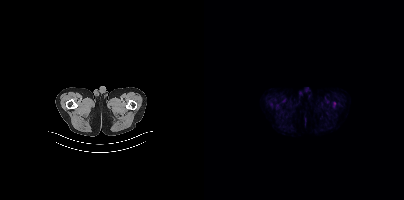
modality: PSMA PET/CT | tracer: [18F]PSMA-1007 | view: axial | PET matrix: 200×200
Negative for PSMA-avid disease on this slice.